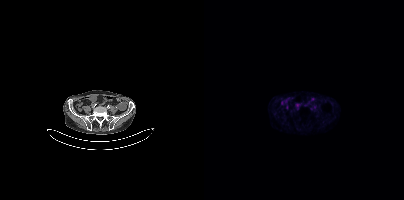
Findings: No tumor lesions annotated on this slice.
Technique: Left: CT. Right: PSMA PET, same axial level, [18F]PSMA-1007 tracer. slice 110 of 385.